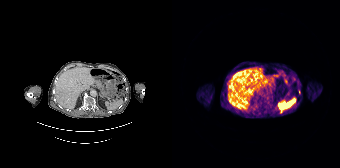
Coordinates are pixels of the whole 340×168 image, on the PET (right) panel. (showing 1 of 2 foci) Small PSMA-avid focus (2 to 4 PET voxels across) near (center x, center y): (281, 112).